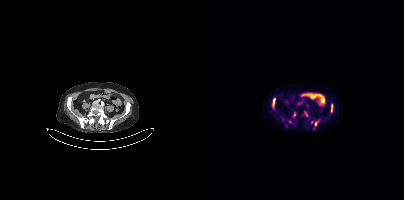
Coordinates are pixels of the whole 404×200 image, on the PET (right) panel. PSMA-avid tumor lesion bounding boxes (partial; 1 more focus not listed):
| # | x0 | y0 | x1 | y1 |
|---|---|---|---|---|
| 1 | 272 | 98 | 275 | 108 |
| 2 | 331 | 104 | 332 | 112 |
| 3 | 315 | 121 | 318 | 125 |
Small PSMA-avid focus (2 to 4 PET voxels across) near (center x, center y): (294, 114).
Left: CT. Right: PSMA PET, same axial level, [18F]PSMA-1007 tracer. Acquired on Siemens Biograph mCT Flow 20.